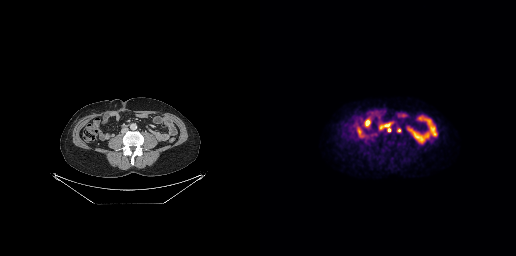
Coordinates are pixels of the whole 516×256 image, on the PET (right) panel. PSMA-avid tumor lesion bounding boxes:
| # | x0 | y0 | x1 | y1 |
|---|---|---|---|---|
| 1 | 379 | 124 | 390 | 132 |
Small PSMA-avid focus (2 to 4 PET voxels across) near (center x, center y): (399, 130).
Left: CT. Right: PSMA PET, same axial level, 18F tracer. Slice 104 of 263. PET matrix 256×256, 2.7 mm in-plane voxel size.